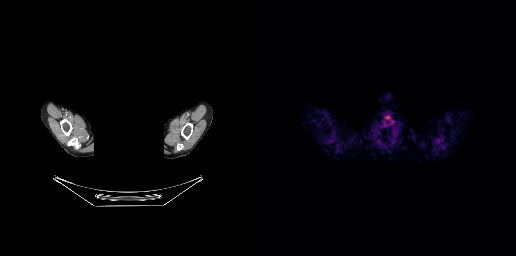
Left: CT. Right: PSMA PET, same axial level, [68Ga]Ga-PSMA-11 tracer. The face region was removed for patient privacy by blanking a rectangle over the head. No tumor lesions annotated on this slice.